Paired axial CT (left) and PSMA PET (right), 18F tracer. PET matrix 200×200, 4.1 mm in-plane voxel size.
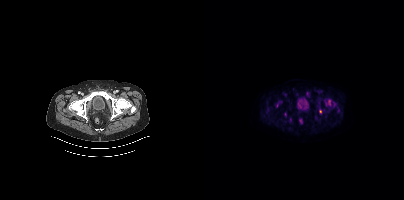
Coordinates are pixels of the whole 404×200 image, on the PET (right) panel. (showing 2 of 4 foci) Small PSMA-avid foci (2 to 4 PET voxels across) near (center x, center y): (329, 101); (320, 111).